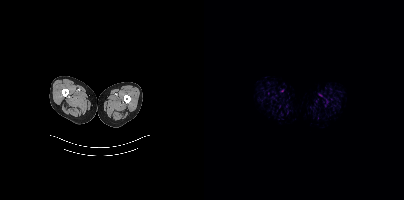
Paired axial CT (left) and PSMA PET (right), [18F]PSMA-1007 tracer. PET matrix 200×200, 4.1 mm in-plane voxel size. No tumor lesions annotated on this slice.